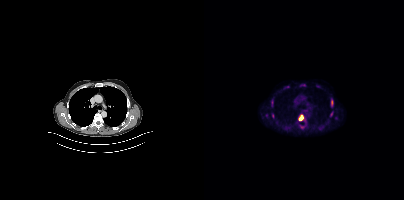
{"modality":"PSMA PET/CT","view":"axial","tracer":"[18F]PSMA-1007","image_size":[404,200],"boxes_on":"pet_panel","coord_format":"x0,y0,x1,y1","partial":true,"lesion_bboxes":[[330,99,333,107],[298,115,303,120],[330,111,333,116],[271,101,273,106],[319,126,323,129]],"small_foci_centers":[[273,115],[304,84],[336,117],[266,115]]}